Technique: Two-panel axial: CT | PSMA PET, 18F-PSMA tracer. slice position z = 88 mm. PET matrix 200×200, 4.1 mm in-plane voxel size.
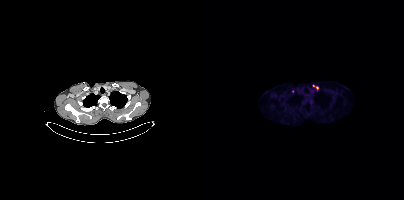
Findings: Coordinates are pixels of the whole 404×200 image, on the PET (right) panel. PSMA-avid tumor lesion bounding box (x0, y0)-(x1, y1): (313, 85)-(318, 88). Small PSMA-avid focus (2 to 4 PET voxels across) near (center x, center y): (292, 91).